Two-panel axial: CT | PSMA PET, 18F-PSMA tracer. Slice 135 of 383. PET matrix 200×200, 4.1 mm in-plane voxel size.
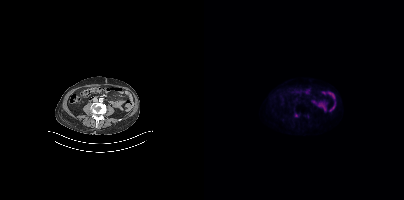
Coordinates are pixels of the whole 404×200 image, on the PET (right) panel. Small PSMA-avid focus (2 to 4 PET voxels across) near (center x, center y): (296, 115).